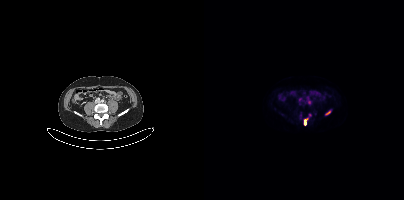
Coordinates are pixels of the whole 404×200 image, on the PET (right) panel. (showing 3 of 5 foci) PSMA-avid tumor lesion bounding boxes (x0,y0,x1,y1): [304,120,306,124], [326,111,330,114]. Small PSMA-avid focus (2 to 4 PET voxels across) near (center x, center y): (309, 102).